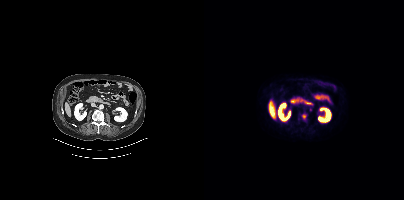
Paired axial CT (left) and PSMA PET (right), 18F-PSMA tracer. Slice 206 of 450. PET matrix 200×200, 4.1 mm in-plane voxel size. Coordinates are pixels of the whole 404×200 image, on the PET (right) panel. PSMA-avid tumor lesion bounding box (x1, y1, x2, y2): x1=302 y1=114 x2=305 y2=118.